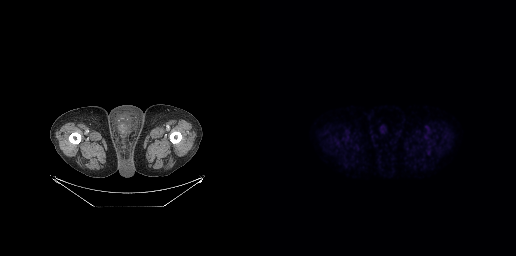
modality: PSMA PET/CT | tracer: 18F | view: axial | PET matrix: 256×256
No tumor lesions annotated on this slice.